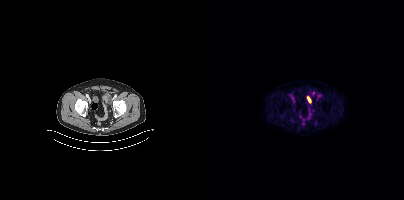
- Two-panel axial: CT | PSMA PET, 18F-PSMA tracer
- slice position z = -1662 mm
Findings: Coordinates are pixels of the whole 404×200 image, on the PET (right) panel. (showing 2 of 3 foci) Small PSMA-avid foci (2 to 4 PET voxels across) near (center x, center y): (291, 120) | (313, 92).